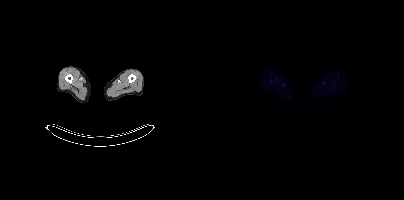
No tumor lesions annotated on this slice.
modality: PSMA PET/CT | tracer: 18F | view: axial | PET matrix: 200×200